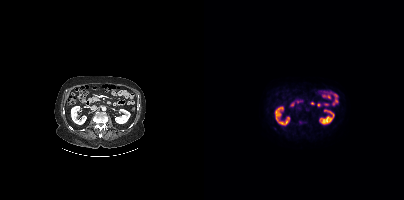
No tumor lesions annotated on this slice.